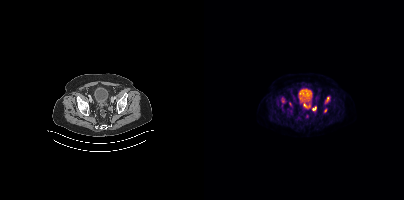
Technique: Paired axial CT (left) and PSMA PET (right), 18F-PSMA tracer. PET matrix 200×200, 4.1 mm in-plane voxel size.
Findings: Coordinates are pixels of the whole 404×200 image, on the PET (right) panel. PSMA-avid tumor lesion bounding boxes (x0,y0,x1,y1): [304,103,310,107]; [327,97,329,101]; [324,108,326,112]. Small PSMA-avid foci (2 to 4 PET voxels across) near (center x, center y): (314, 108); (290, 103); (282, 101).